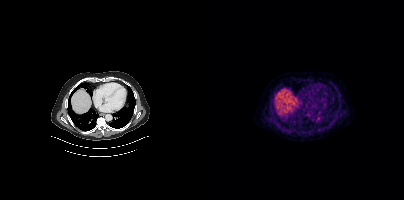
{"image_size":[404,200],"boxes_on":"pet_panel","coord_format":"x0,y0,x1,y1","lesion_bboxes":[],"small_foci_centers":[[319,129]],"modality":"PSMA PET/CT","view":"axial","tracer":"68Ga"}